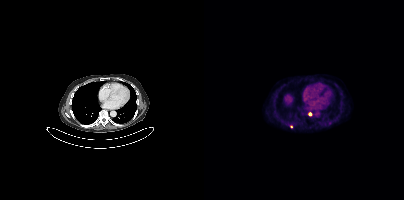
{"modality":"PSMA PET/CT","view":"axial","tracer":"18F-PSMA","image_size":[404,200],"boxes_on":"pet_panel","coord_format":"x0,y0,x1,y1","lesion_bboxes":[],"small_foci_centers":[[310,114],[291,126]]}